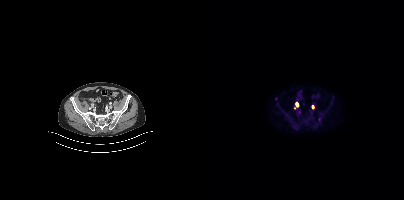
{"modality":"PSMA PET/CT","view":"axial","tracer":"18F-PSMA","image_size":[404,200],"boxes_on":"pet_panel","coord_format":"x0,y0,x1,y1","partial":true,"lesion_bboxes":[],"small_foci_centers":[[297,104],[312,107]]}